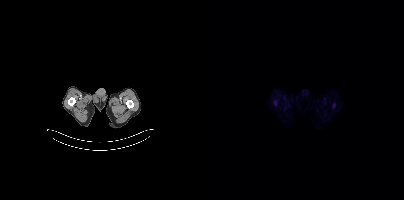
Findings: Negative for PSMA-avid disease on this slice.
- Left: CT. Right: PSMA PET, same axial level, 18F-PSMA tracer
- acquired on Siemens Biograph mCT Flow 20
- slice 23 of 375
- PET matrix 200×200, 4.1 mm in-plane voxel size